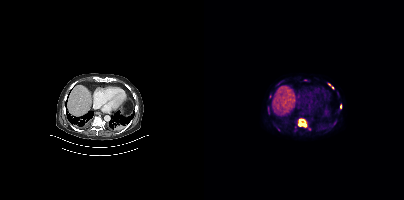
Coordinates are pixels of the whole 404×200 image, on the PET (right) panel. PSMA-avid tumor lesion bounding boxes (partial; 2 more foci not listed):
| # | x0 | y0 | x1 | y1 |
|---|---|---|---|---|
| 1 | 297 | 118 | 307 | 127 |
| 2 | 328 | 83 | 333 | 88 |
| 3 | 340 | 104 | 341 | 108 |
Small PSMA-avid focus (2 to 4 PET voxels across) near (center x, center y): (309, 129).
Left: CT. Right: PSMA PET, same axial level, 18F tracer. Slice 287 of 444. PET matrix 200×200, 4.1 mm in-plane voxel size.